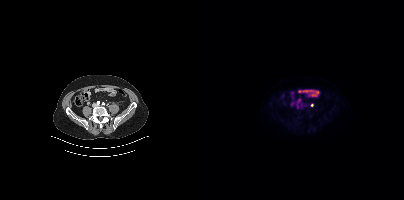
{"modality":"PSMA PET/CT","view":"axial","tracer":"18F","image_size":[404,200],"boxes_on":"pet_panel","coord_format":"x0,y0,x1,y1","lesion_bboxes":[],"small_foci_centers":[[312,105]]}